- Left: CT. Right: PSMA PET, same axial level, [18F]PSMA-1007 tracer
- slice 203 of 454
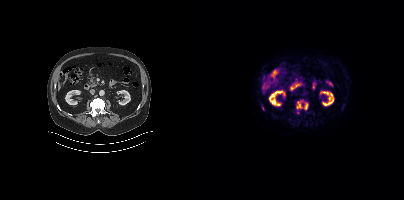
Findings: Coordinates are pixels of the whole 404×200 image, on the PET (right) panel. PSMA-avid tumor lesion bounding boxes (x0,y0,x1,y1): [297,101,302,108], [304,103,308,109].